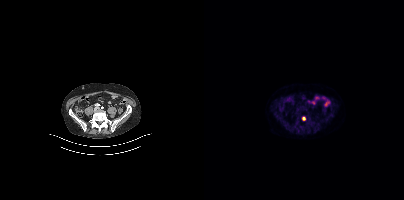
Coordinates are pixels of the whole 404×200 image, on the PET (right) panel. Small PSMA-avid focus (2 to 4 PET voxels across) near (center x, center y): (303, 118). Paired axial CT (left) and PSMA PET (right), [18F]PSMA-1007 tracer. Slice 116 of 354. PET matrix 200×200, 4.1 mm in-plane voxel size.